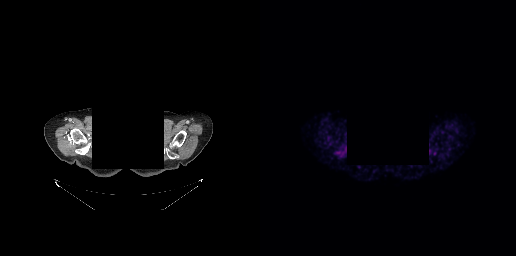
Technique: Two-panel axial: CT | PSMA PET, [68Ga]Ga-PSMA-11 tracer. acquired on GE Discovery 690.
Note: An anonymization step blacked out a rectangle over the head in this scan.
Findings: Negative for PSMA-avid disease on this slice.